modality: PSMA PET/CT | tracer: 18F | view: axial | de-identification: head region blanked (face removed)
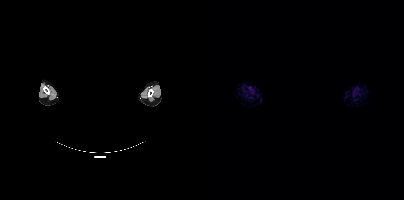
This slice has no annotated PSMA-avid lesion.